redaction: head region blacked out before release | modality: PSMA PET/CT | tracer: 68Ga | view: axial | PET matrix: 200×200
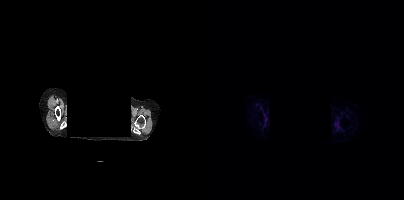
This slice has no annotated PSMA-avid lesion.